- Paired axial CT (left) and PSMA PET (right), [18F]PSMA-1007 tracer
- PET matrix 200×200, 4.1 mm in-plane voxel size
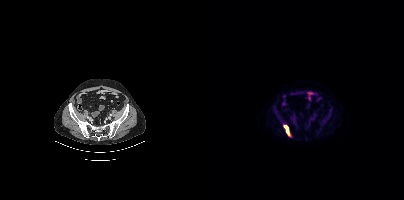
Findings: Coordinates are pixels of the whole 404×200 image, on the PET (right) panel. PSMA-avid tumor lesion bounding box (x0,y0,x1,y1): [283,125,290,136].